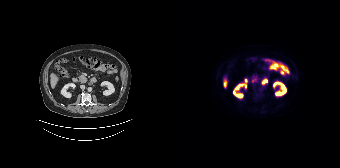
{"modality":"PSMA PET/CT","view":"axial","tracer":"[18F]PSMA-1007","image_size":[340,168],"boxes_on":"pet_panel","coord_format":"x0,y0,x1,y1","psma_avid_lesions":false}